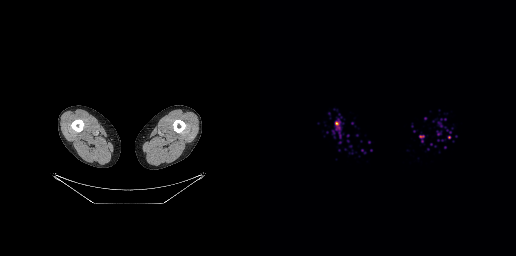
{"image_size":[516,256],"boxes_on":"pet_panel","coord_format":"x0,y0,x1,y1","partial":true,"lesion_bboxes":[[335,121,339,129]],"modality":"PSMA PET/CT","view":"axial","tracer":"18F-PSMA"}